- Left: CT. Right: PSMA PET, same axial level, 68Ga-PSMA tracer
- acquired on GE Discovery 690
- slice 60 of 263
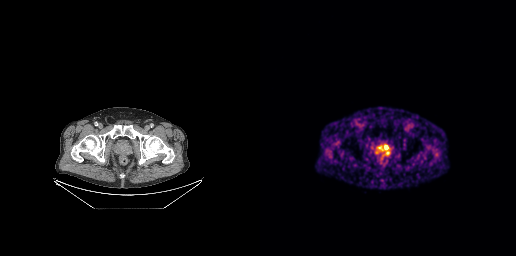
Findings: Coordinates are pixels of the whole 516×256 image, on the PET (right) panel. PSMA-avid tumor lesion bounding box (x1, y1, x2, y2): x1=384 y1=145 x2=388 y2=149.